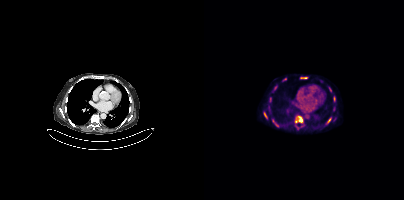
Coordinates are pixels of the whole 404×200 image, on the PET (right) panel. (showing 8 of 9 foci) PSMA-avid tumor lesion bounding boxes (x1, y1, x2, y2): x1=295 y1=116 x2=302 y2=122; x1=300 y1=77 x2=306 y2=78; x1=327 y1=118 x2=331 y2=123; x1=333 y1=96 x2=335 y2=101; x1=264 y1=112 x2=266 y2=117; x1=329 y1=87 x2=331 y2=91. Small PSMA-avid foci (2 to 4 PET voxels across) near (center x, center y): (275, 87); (284, 79). Two-panel axial: CT | PSMA PET, 18F tracer. PET matrix 200×200, 4.1 mm in-plane voxel size.